Technique: Paired axial CT (left) and PSMA PET (right), 18F tracer. acquired on Siemens Biograph mCT Flow 20.
Note: A rectangle over the head was blacked out to remove identifiable facial features.
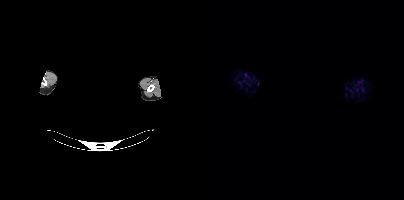
Findings: No tumor lesions annotated on this slice.